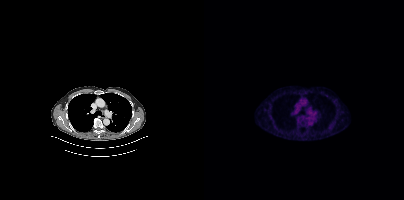
Two-panel axial: CT | PSMA PET, [18F]PSMA-1007 tracer. Acquired on Siemens Biograph mCT Flow 20. Slice 311 of 440. PET matrix 200×200, 4.1 mm in-plane voxel size. Only PSMA-avid lesion pieces thinner than 2 PET voxels on this slice (not listed).